Paired axial CT (left) and PSMA PET (right), [68Ga]Ga-PSMA-11 tracer. PET matrix 168×168, 4.1 mm in-plane voxel size.
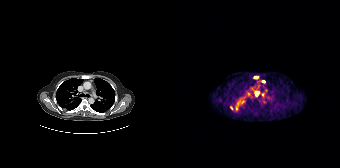
Coordinates are pixels of the whole 340×168 image, on the PET (right) panel. PSMA-avid tumor lesion bounding boxes (partial; 1 more focus not listed):
| # | x0 | y0 | x1 | y1 |
|---|---|---|---|---|
| 1 | 235 | 97 | 244 | 110 |
| 2 | 254 | 91 | 259 | 96 |
| 3 | 253 | 76 | 258 | 79 |
| 4 | 261 | 80 | 265 | 83 |
Small PSMA-avid foci (2 to 4 PET voxels across) near (center x, center y): (231, 107); (262, 94); (248, 93).